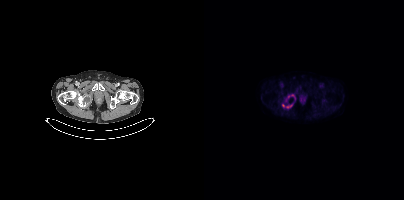
- Paired axial CT (left) and PSMA PET (right), 18F-PSMA tracer
- PET matrix 200×200, 4.1 mm in-plane voxel size
Findings: Coordinates are pixels of the whole 404×200 image, on the PET (right) panel. PSMA-avid tumor lesion bounding boxes (x0, y0)-(x1, y1): (287, 104)-(292, 107) / (292, 94)-(295, 99). Small PSMA-avid foci (2 to 4 PET voxels across) near (center x, center y): (283, 105) / (288, 96).